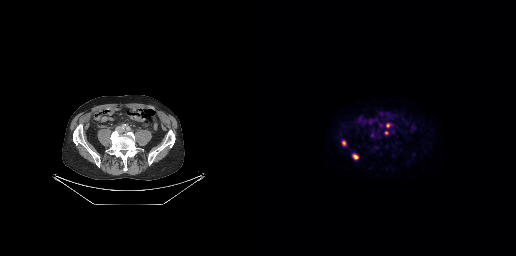
modality: PSMA PET/CT | tracer: 18F-PSMA | view: axial
Coordinates are pixels of the whole 516×256 image, on the PET (right) panel. (showing 4 of 5 foci) PSMA-avid tumor lesion bounding boxes (x0,y0,x1,y1): [352,154,358,159], [386,123,391,127], [342,140,346,145], [384,131,388,134].